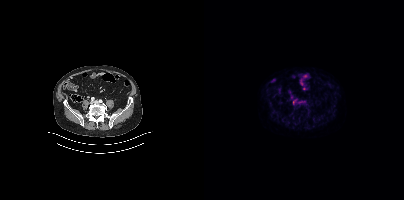
modality: PSMA PET/CT | tracer: [18F]PSMA-1007 | view: axial
Only PSMA-avid lesion pieces thinner than 2 PET voxels on this slice (not listed).